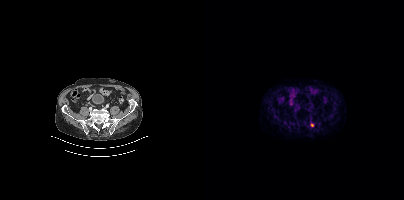
Coordinates are pixels of the whole 404×200 image, on the PET (right) panel. Small PSMA-avid focus (2 to 4 PET voxels across) near (center x, center y): (312, 125).
modality: PSMA PET/CT | tracer: [18F]PSMA-1007 | view: axial